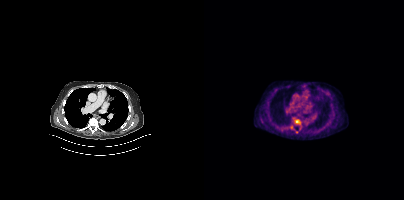
Coordinates are pixels of the whole 404×200 image, on the PET (right) panel. Small PSMA-avid foci (2 to 4 PET voxels across) near (center x, center y): (296, 121); (291, 128).